Head region blanked for anonymization (face removed). Left: CT. Right: PSMA PET, same axial level, 18F tracer. PET matrix 200×200, 4.1 mm in-plane voxel size.
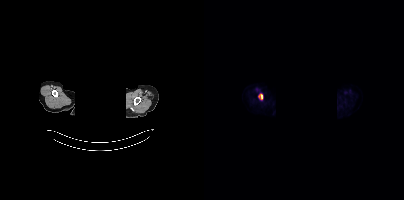
Coordinates are pixels of the whole 404×200 image, on the PET (right) panel. PSMA-avid tumor lesion bounding box (x1, y1, x2, y2): x1=258 y1=93 x2=263 y2=99.